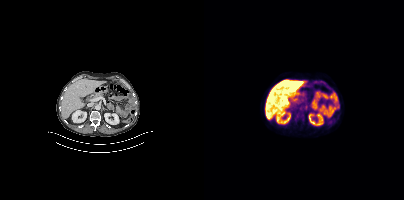
This slice has no annotated PSMA-avid lesion. Paired axial CT (left) and PSMA PET (right), [18F]PSMA-1007 tracer. Slice 209 of 415.